modality: PSMA PET/CT | tracer: 68Ga | view: axial | PET matrix: 200×200
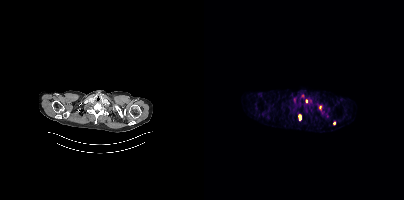
Coordinates are pixels of the whole 404×200 image, on the PET (right) panel. Small PSMA-avid foci (2 to 4 PET voxels across) near (center x, center y): (320, 107), (299, 117), (306, 101), (334, 123).